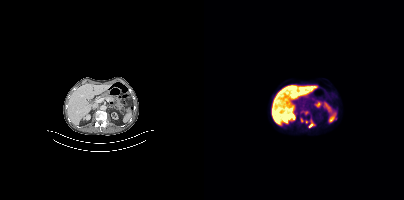
modality: PSMA PET/CT | tracer: 18F | view: axial | PET matrix: 200×200
Coordinates are pixels of the whole 404×200 image, on the PET (right) panel. PSMA-avid tumor lesion bounding boxes (x0, y0)-(x1, y1): (309, 117)-(312, 127); (300, 118)-(303, 122). Small PSMA-avid foci (2 to 4 PET voxels across) near (center x, center y): (305, 112); (305, 121); (314, 124).